Technique: Two-panel axial: CT | PSMA PET, [18F]PSMA-1007 tracer. slice 301 of 403. PET matrix 200×200, 4.1 mm in-plane voxel size.
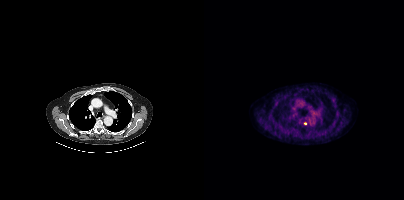
Findings: Coordinates are pixels of the whole 404×200 image, on the PET (right) panel. Small PSMA-avid focus (2 to 4 PET voxels across) near (center x, center y): (305, 123).